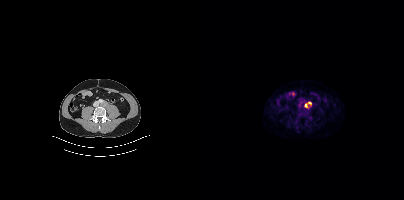
Coordinates are pixels of the whole 404×200 image, on the PET (right) panel. PSMA-avid tumor lesion bounding box (x0, y0)-(x1, y1): (305, 102)-(311, 108).
modality: PSMA PET/CT | tracer: 18F-PSMA | view: axial | PET matrix: 200×200